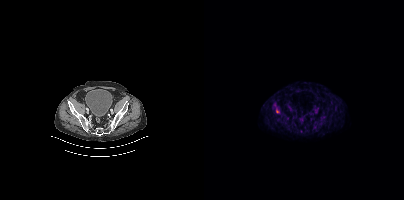
{"image_size":[404,200],"boxes_on":"pet_panel","coord_format":"x0,y0,x1,y1","partial":true,"lesion_bboxes":[],"modality":"PSMA PET/CT","view":"axial","tracer":"18F-PSMA"}